- head region blanked for anonymization (face removed)
- Paired axial CT (left) and PSMA PET (right), 18F-PSMA tracer
- slice 178 of 195
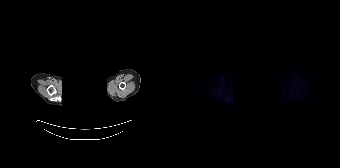
Findings: No PSMA-avid tumor lesions on this slice.